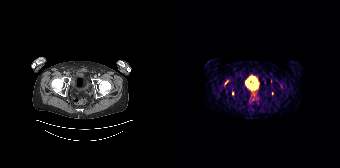
modality: PSMA PET/CT | tracer: [68Ga]Ga-PSMA-11 | view: axial
Coordinates are pixels of the whole 340×168 image, on the PET (right) panel. (showing 2 of 3 foci) Small PSMA-avid foci (2 to 4 PET voxels across) near (center x, center y): (226, 82); (232, 93).